Technique: Left: CT. Right: PSMA PET, same axial level, 18F tracer. slice position z = -620 mm. PET matrix 200×200, 4.1 mm in-plane voxel size.
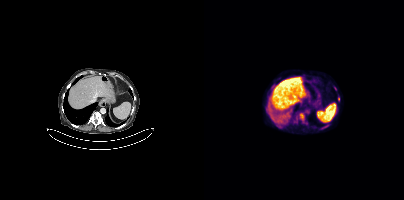
Findings: Coordinates are pixels of the whole 404×200 image, on the PET (right) panel. PSMA-avid tumor lesion bounding box (x1, y1, x2, y2): x1=299 y1=113 x2=304 y2=120. Small PSMA-avid focus (2 to 4 PET voxels across) near (center x, center y): (338, 99).